- Two-panel axial: CT | PSMA PET, [18F]PSMA-1007 tracer
- acquired on Siemens Biograph mCT Flow 20
- PET matrix 200×200, 4.1 mm in-plane voxel size
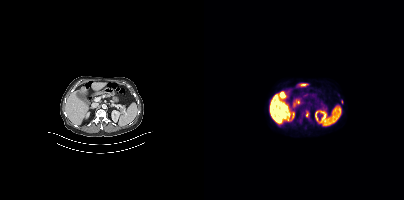
Findings: Coordinates are pixels of the whole 404×200 image, on the PET (right) panel. PSMA-avid tumor lesion bounding box (x0, y0)-(x1, y1): (306, 111)-(309, 117). Small PSMA-avid focus (2 to 4 PET voxels across) near (center x, center y): (341, 101).